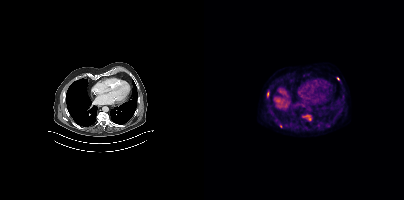
Coordinates are pixels of the whole 404×200 image, on the PET (right) panel. (showing 4 of 6 foci) PSMA-avid tumor lesion bounding boxes (x1, y1, x2, y2): x1=302 y1=115 x2=311 y2=121 | x1=267 y1=91 x2=269 y2=97. Small PSMA-avid foci (2 to 4 PET voxels across) near (center x, center y): (280, 126) | (338, 78).